Paired axial CT (left) and PSMA PET (right), [18F]PSMA-1007 tracer.
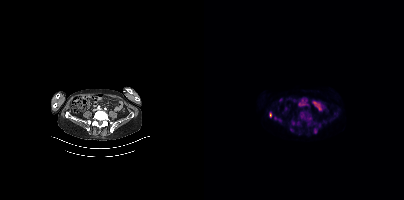
Coordinates are pixels of the whole 404×200 image, on the PET (right) panel. PSMA-avid tumor lesion bounding boxes (partial; 2 more foci not listed):
| # | x0 | y0 | x1 | y1 |
|---|---|---|---|---|
| 1 | 314 | 128 | 317 | 133 |
| 2 | 307 | 117 | 311 | 120 |
| 3 | 269 | 112 | 271 | 117 |
| 4 | 292 | 121 | 294 | 125 |
Small PSMA-avid focus (2 to 4 PET voxels across) near (center x, center y): (275, 118).